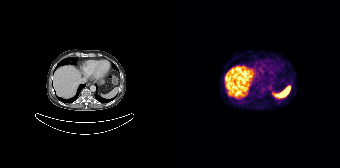
No tumor lesions annotated on this slice.